modality: PSMA PET/CT | tracer: 18F | view: axial
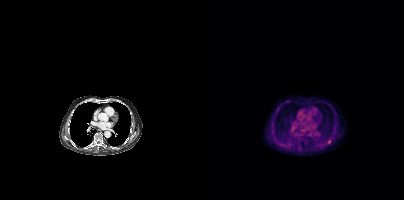
Coordinates are pixels of the whole 404×200 image, on the PET (right) panel. Small PSMA-avid focus (2 to 4 PET voxels across) near (center x, center y): (329, 141).